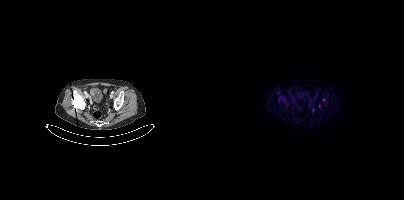
- Two-panel axial: CT | PSMA PET, [18F]PSMA-1007 tracer
- PET matrix 200×200, 4.1 mm in-plane voxel size
Findings: Coordinates are pixels of the whole 404×200 image, on the PET (right) panel. Small PSMA-avid foci (2 to 4 PET voxels across) near (center x, center y): (323, 99) | (319, 105) | (313, 110).